Technique: Left: CT. Right: PSMA PET, same axial level, 18F tracer. acquired on Siemens Biograph mCT Flow 20. slice 85 of 395. PET matrix 200×200, 4.1 mm in-plane voxel size.
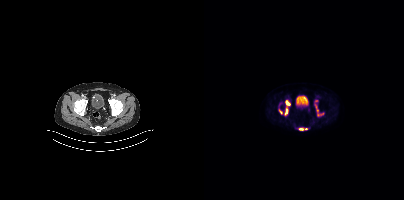
Findings: Coordinates are pixels of the whole 404×200 image, on the PET (right) panel. PSMA-avid tumor lesion bounding boxes (x0,y0,x1,y1): [314,100,324,116] [284,100,290,115] [299,127,307,130] [279,109,282,114].